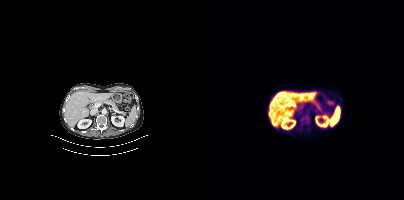
Technique: Paired axial CT (left) and PSMA PET (right), 18F tracer.
Findings: Negative for PSMA-avid disease on this slice.